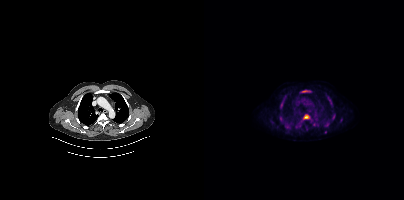
Coordinates are pixels of the whole 404×200 image, on the PET (right) panel. (showing 7 of 9 foci) PSMA-avid tumor lesion bounding boxes (x1, y1, x2, y2): x1=304 y1=115 x2=309 y2=118 / x1=328 y1=98 x2=332 y2=104 / x1=285 y1=124 x2=288 y2=128 / x1=332 y1=115 x2=335 y2=120 / x1=280 y1=102 x2=282 y2=107. Small PSMA-avid foci (2 to 4 PET voxels across) near (center x, center y): (304, 91) / (325, 132).